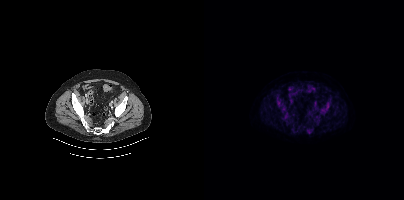
Technique: Left: CT. Right: PSMA PET, same axial level, 18F tracer. acquired on Siemens Biograph mCT Flow 20. slice 121 of 464. PET matrix 200×200, 4.1 mm in-plane voxel size.
Findings: Coordinates are pixels of the whole 404×200 image, on the PET (right) panel. (showing 5 of 6 foci) PSMA-avid tumor lesion bounding boxes (x0,y0,x1,y1): [280,107,288,117] [276,96,281,104] [321,108,326,114] [307,128,313,133] [326,102,330,105].